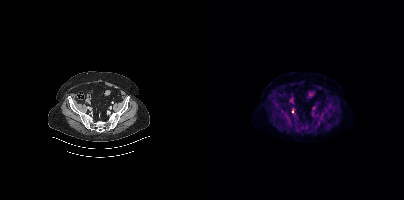
Technique: Paired axial CT (left) and PSMA PET (right), 18F tracer. PET matrix 200×200, 4.1 mm in-plane voxel size.
Findings: Coordinates are pixels of the whole 404×200 image, on the PET (right) panel. Small PSMA-avid focus (2 to 4 PET voxels across) near (center x, center y): (292, 111).